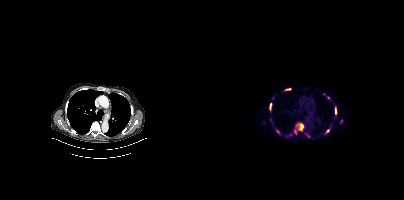
- Paired axial CT (left) and PSMA PET (right), [68Ga]Ga-PSMA-11 tracer
- slice position z = -1078 mm
Findings: Coordinates are pixels of the whole 404×200 image, on the PET (right) panel. (showing 10 of 13 foci) PSMA-avid tumor lesion bounding boxes (x0,y0,x1,y1): [296,123,303,130]; [269,103,271,110]; [294,128,297,133]; [284,88,290,90]; [335,108,336,114]. Small PSMA-avid foci (2 to 4 PET voxels across) near (center x, center y): (326, 131); (328, 98); (290, 134); (307, 135); (277, 131).